Technique: Paired axial CT (left) and PSMA PET (right), 68Ga-PSMA tracer.
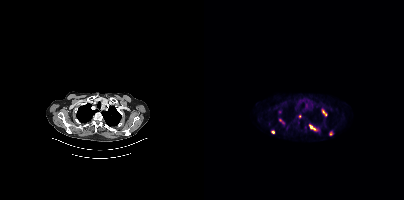
Findings: Coordinates are pixels of the whole 404×200 image, on the PET (right) panel. (showing 6 of 7 foci) PSMA-avid tumor lesion bounding boxes (x1, y1, x2, y2): x1=309 y1=125 x2=318 y2=131 / x1=322 y1=109 x2=327 y2=116 / x1=280 y1=119 x2=284 y2=123. Small PSMA-avid foci (2 to 4 PET voxels across) near (center x, center y): (272, 131) / (331, 133) / (300, 116).